modality: PSMA PET/CT | tracer: [18F]PSMA-1007 | view: axial | PET matrix: 200×200
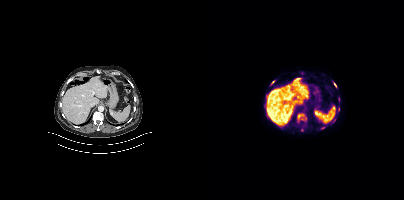
Coordinates are pixels of the whole 404×200 image, on the PET (right) panel. (showing 5 of 6 foci) PSMA-avid tumor lesion bounding boxes (x1, y1, x2, y2): x1=338 y1=107 x2=339 y2=111 / x1=333 y1=118 x2=335 y2=122. Small PSMA-avid foci (2 to 4 PET voxels across) near (center x, center y): (322, 128) / (272, 82) / (335, 84).